- Paired axial CT (left) and PSMA PET (right), 18F-PSMA tracer
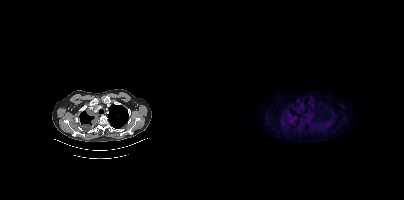
Findings: Coordinates are pixels of the whole 404×200 image, on the PET (right) panel. Small PSMA-avid focus (2 to 4 PET voxels across) near (center x, center y): (294, 118).